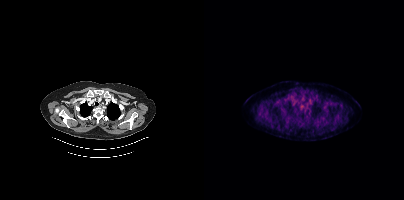
This slice has no annotated PSMA-avid lesion.